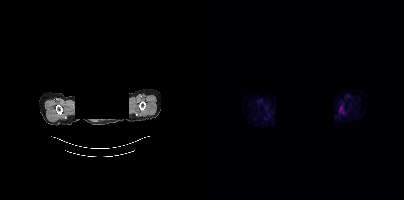
{"modality":"PSMA PET/CT","view":"axial","tracer":"[68Ga]Ga-PSMA-11","image_size":[404,200],"boxes_on":"pet_panel","coord_format":"x0,y0,x1,y1","psma_avid_lesions":false,"deidentification":"facial region redacted"}